Paired axial CT (left) and PSMA PET (right), 18F-PSMA tracer. PET matrix 200×200, 4.1 mm in-plane voxel size.
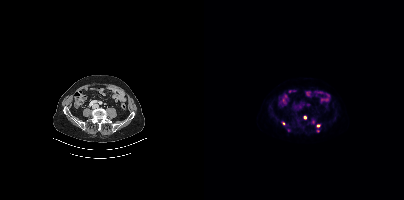
Coordinates are pixels of the whole 404×200 image, on the PET (right) panel. (showing 3 of 4 foci) Small PSMA-avid foci (2 to 4 PET voxels across) near (center x, center y): (318, 125); (305, 117); (283, 123).